Left: CT. Right: PSMA PET, same axial level, 18F-PSMA tracer. Acquired on Siemens Biograph mCT Flow 20. Slice position z = -833 mm. PET matrix 200×200, 4.1 mm in-plane voxel size.
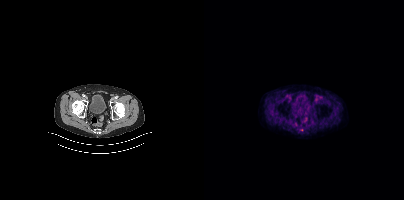
No tumor lesions annotated on this slice.